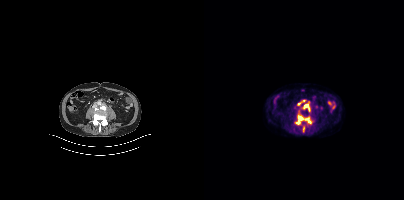
Findings: Coordinates are pixels of the whole 404×200 image, on the PET (right) panel. (showing 4 of 6 foci) PSMA-avid tumor lesion bounding boxes (x0, y0)-(x1, y1): (296, 115)-(311, 124) | (304, 104)-(308, 107). Small PSMA-avid foci (2 to 4 PET voxels across) near (center x, center y): (298, 103) | (303, 128).
- Paired axial CT (left) and PSMA PET (right), 18F tracer